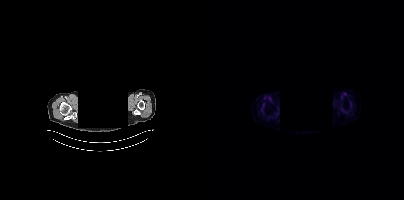
Findings: This slice has no annotated PSMA-avid lesion.
- a rectangular block over the head has been blanked out for de-identification
- Left: CT. Right: PSMA PET, same axial level, [18F]PSMA-1007 tracer
- acquired on Siemens Biograph mCT Flow 20
- slice 349 of 393